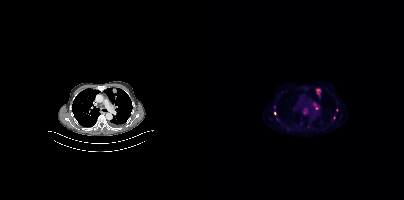
Coordinates are pixels of the whole 404×200 image, on the PET (right) panel. (showing 6 of 8 foci) PSMA-avid tumor lesion bounding boxes (x0, y0)-(x1, y1): (312, 102)-(319, 109) | (316, 88)-(320, 97) | (303, 108)-(307, 114). Small PSMA-avid foci (2 to 4 PET voxels across) near (center x, center y): (274, 107) | (274, 113) | (336, 109).